Technique: Paired axial CT (left) and PSMA PET (right), 18F-PSMA tracer. acquired on Siemens Biograph mCT Flow 20. slice 271 of 397. PET matrix 200×200, 4.1 mm in-plane voxel size.
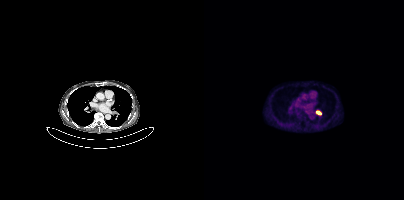
Findings: Coordinates are pixels of the whole 404×200 image, on the PET (right) panel. PSMA-avid tumor lesion bounding box (x1, y1, x2, y2): x1=316 y1=110 x2=321 y2=115.